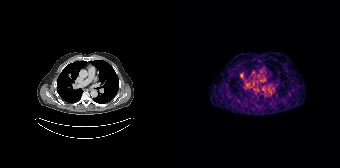
Coordinates are pixels of the whole 340×168 image, on the PET (right) panel. Small PSMA-avid focus (2 to 4 PET voxels across) near (center x, center y): (240, 75).